- Left: CT. Right: PSMA PET, same axial level, 18F-PSMA tracer
- PET matrix 200×200, 4.1 mm in-plane voxel size
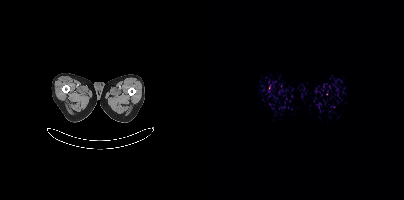
Findings: Only PSMA-avid lesion pieces thinner than 2 PET voxels on this slice (not listed).